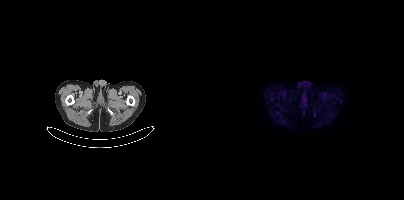
{"modality":"PSMA PET/CT","view":"axial","tracer":"[18F]PSMA-1007","image_size":[404,200],"boxes_on":"pet_panel","coord_format":"x0,y0,x1,y1","psma_avid_lesions":false}